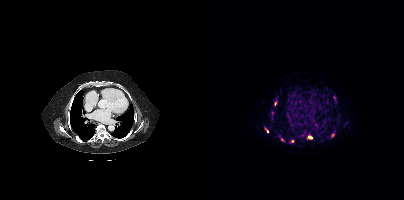
Paired axial CT (left) and PSMA PET (right), 68Ga-PSMA tracer. Slice 285 of 444. PET matrix 200×200, 4.1 mm in-plane voxel size.
Coordinates are pixels of the whole 404×200 image, on the PET (right) panel. PSMA-avid tumor lesion bounding boxes (partial; 2 more foci not listed):
| # | x0 | y0 | x1 | y1 |
|---|---|---|---|---|
| 1 | 331 | 133 | 334 | 137 |
| 2 | 308 | 136 | 312 | 138 |
| 3 | 265 | 128 | 268 | 132 |
| 4 | 274 | 101 | 276 | 105 |
Small PSMA-avid focus (2 to 4 PET voxels across) near (center x, center y): (282, 139).